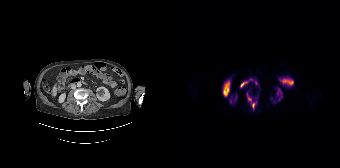
{"modality":"PSMA PET/CT","view":"axial","tracer":"18F","image_size":[340,168],"boxes_on":"pet_panel","coord_format":"x0,y0,x1,y1","lesion_bboxes":[[247,93,251,101],[251,103,255,109]]}